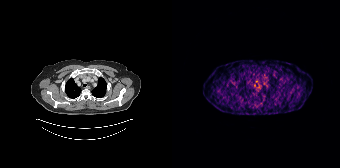
This slice has no annotated PSMA-avid lesion.
modality: PSMA PET/CT | tracer: 68Ga-PSMA | view: axial | PET matrix: 168×168